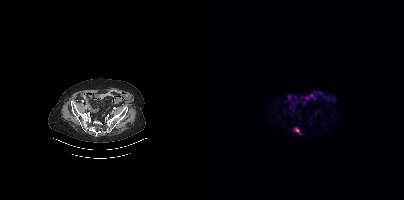
Coordinates are pixels of the whole 404×200 image, on the PET (right) panel. PSMA-avid tumor lesion bounding box (x0, y0)-(x1, y1): (294, 127)-(300, 134).
modality: PSMA PET/CT | tracer: [18F]PSMA-1007 | view: axial | PET matrix: 200×200